Technique: Left: CT. Right: PSMA PET, same axial level, [18F]PSMA-1007 tracer. acquired on Siemens Biograph mCT Flow 20.
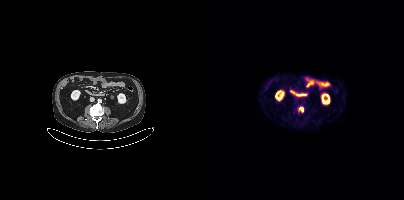
Findings: Coordinates are pixels of the whole 404×200 image, on the PET (right) panel. PSMA-avid tumor lesion bounding box (x0,y0,x1,y1): [299,107,303,111].